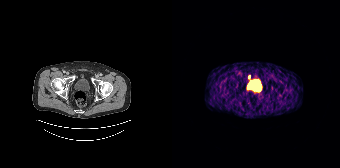
{"image_size":[340,168],"boxes_on":"pet_panel","coord_format":"x0,y0,x1,y1","lesion_bboxes":[],"small_foci_centers":[[248,76]],"modality":"PSMA PET/CT","view":"axial","tracer":"68Ga"}